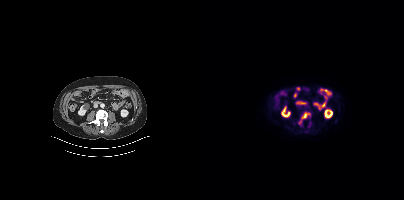
Coordinates are pixels of the whole 404×200 image, on the PET (right) panel. (showing 2 of 3 foci) PSMA-avid tumor lesion bounding boxes (x1, y1, x2, y2): x1=299 y1=112 x2=310 y2=123 | x1=308 y1=123 x2=311 y2=128.